Left: CT. Right: PSMA PET, same axial level, 68Ga tracer. Slice position z = -438 mm. PET matrix 256×256, 2.7 mm in-plane voxel size.
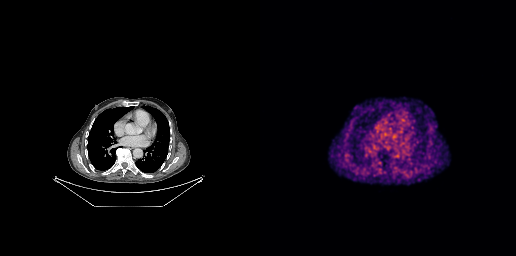
No PSMA-avid tumor lesions on this slice.